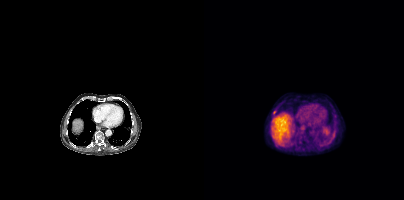
Coordinates are pixels of the whole 404×200 image, on the PET (right) panel. PSMA-avid tumor lesion bounding box (x1, y1, x2, y2): x1=273 y1=110 x2=276 y2=115.